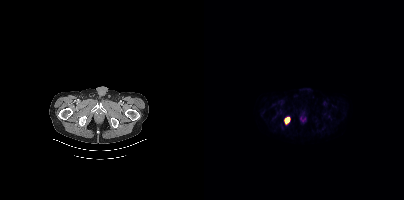
Left: CT. Right: PSMA PET, same axial level, 18F tracer. Coordinates are pixels of the whole 404×200 image, on the PET (right) panel. PSMA-avid tumor lesion bounding box (x1, y1, x2, y2): x1=285 y1=118 x2=289 y2=122.